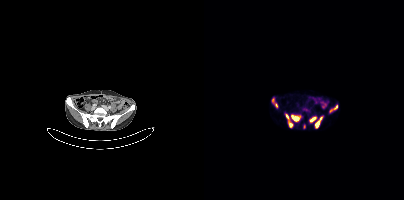
modality: PSMA PET/CT | tracer: 68Ga-PSMA | view: axial
Coordinates are pixels of the whole 404×200 image, on the PET (right) panel. PSMA-avid tumor lesion bounding boxes (x1, y1, x2, y2): x1=291 y1=115 x2=300 y2=121 | x1=315 y1=117 x2=322 y2=127 | x1=272 y1=98 x2=277 y2=107 | x1=309 y1=117 x2=316 y2=122 | x1=330 y1=105 x2=337 y2=112 | x1=289 y1=122 x2=292 y2=127 | x1=286 y1=114 x2=288 y2=118 | x1=303 y1=124 x2=305 y2=128.